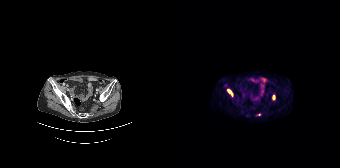
Coordinates are pixels of the whole 340×168 image, on the PET (right) panel. PSMA-avid tumor lesion bounding boxes (x0, y0)-(x1, y1): (227, 89)-(232, 96); (256, 113)-(260, 115). Small PSMA-avid focus (2 to 4 PET voxels across) near (center x, center y): (273, 97). Two-panel axial: CT | PSMA PET, 68Ga tracer. Acquired on Siemens Biograph 64-4R TruePoint. Slice 40 of 165.